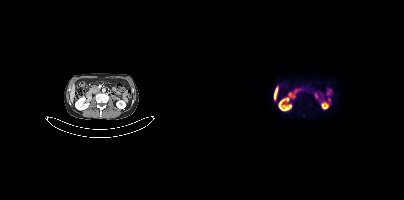
Technique: Two-panel axial: CT | PSMA PET, [18F]PSMA-1007 tracer. PET matrix 200×200, 4.1 mm in-plane voxel size.
Findings: Negative for PSMA-avid disease on this slice.